Technique: Left: CT. Right: PSMA PET, same axial level, [18F]PSMA-1007 tracer. acquired on Siemens Biograph mCT Flow 20.
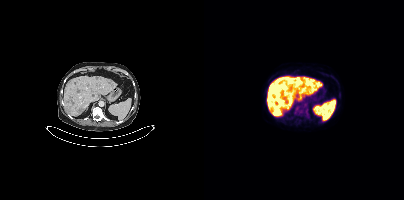
Findings: Coordinates are pixels of the whole 404×200 image, on the PET (right) panel. PSMA-avid tumor lesion bounding boxes (x0, y0)-(x1, y1): (270, 106)-(279, 114) | (269, 97)-(275, 103) | (295, 107)-(300, 112). Small PSMA-avid focus (2 to 4 PET voxels across) near (center x, center y): (299, 78).